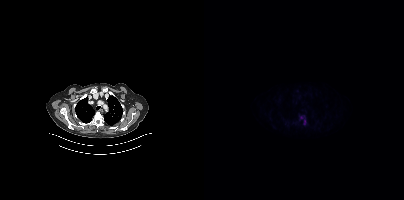
Coordinates are pixels of the whole 404×200 image, on the PET (right) panel. PSMA-avid tumor lesion bounding box (x1, y1, x2, y2): x1=304 y1=120 x2=305 y2=124. Small PSMA-avid focus (2 to 4 PET voxels across) near (center x, center y): (301, 117).